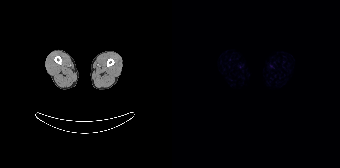
{"modality":"PSMA PET/CT","view":"axial","tracer":"18F","image_size":[340,168],"boxes_on":"pet_panel","coord_format":"x0,y0,x1,y1","psma_avid_lesions":false}